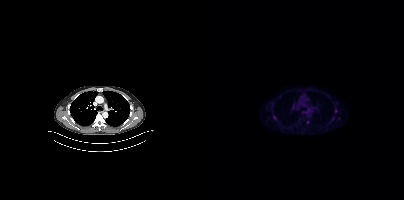
{"modality":"PSMA PET/CT","view":"axial","tracer":"[18F]PSMA-1007","image_size":[404,200],"boxes_on":"pet_panel","coord_format":"x0,y0,x1,y1","partial":true,"lesion_bboxes":[],"small_foci_centers":[[335,111],[274,117]]}